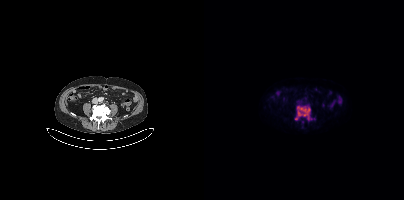
Coordinates are pixels of the whole 404×200 image, on the PET (right) panel. PSMA-avid tumor lesion bounding box (x0,y0,x1,y1): [295,105,312,120].